Two-panel axial: CT | PSMA PET, 18F-PSMA tracer. Slice position z = -497 mm.
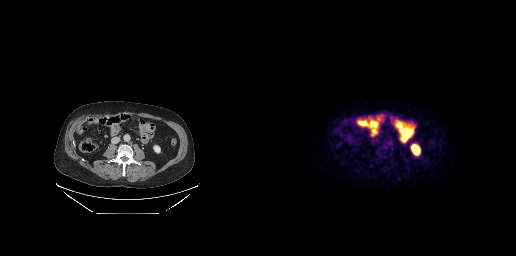
This slice has no annotated PSMA-avid lesion.